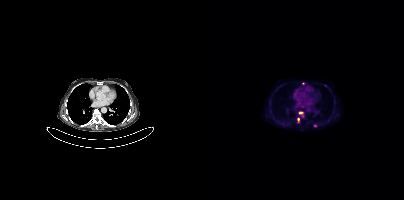
{"modality":"PSMA PET/CT","view":"axial","tracer":"18F-PSMA","image_size":[404,200],"boxes_on":"pet_panel","coord_format":"x0,y0,x1,y1","lesion_bboxes":[[313,124,317,127],[297,118,299,122]],"small_foci_centers":[[300,112],[303,83]]}